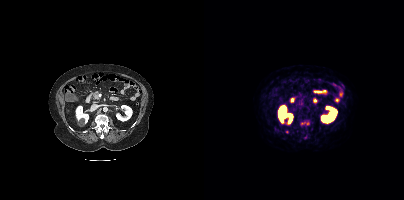
Coordinates are pixels of the whole 404×200 image, on the PET (right) panel. PSMA-avid tumor lesion bounding box (x0,y0,x1,y1): [302,122,309,124]. Small PSMA-avid focus (2 to 4 PET voxels across) near (center x, center y): (287, 132).